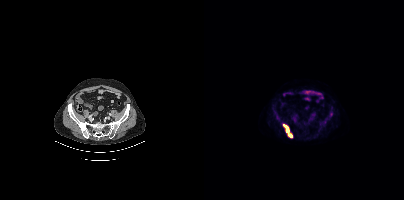
Coordinates are pixels of the whole 404×200 image, on the PET (right) panel. PSMA-avid tumor lesion bounding box (x0,y0,x1,y1): [283,124,292,137].